Technique: Paired axial CT (left) and PSMA PET (right), 18F-PSMA tracer. slice position z = 120 mm. PET matrix 200×200, 4.1 mm in-plane voxel size.
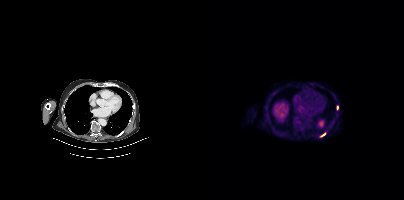
Findings: Coordinates are pixels of the whole 404×200 image, on the PET (right) panel. PSMA-avid tumor lesion bounding boxes (x0,y0,x1,y1): [320,133,325,136]; [336,105,338,109]. Small PSMA-avid focus (2 to 4 PET voxels across) near (center x, center y): (273, 93).